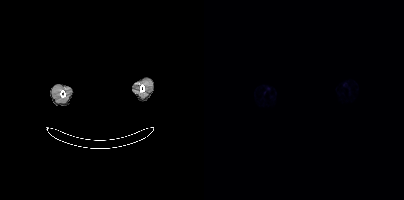
This slice has no annotated PSMA-avid lesion.
An anonymization step blacked out a rectangle over the head in this scan.